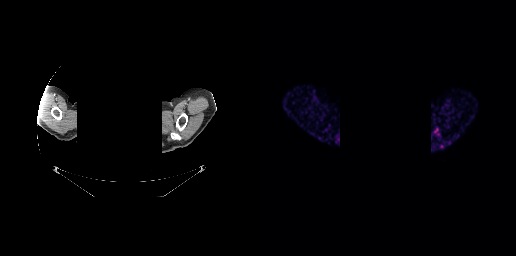
{"image_size":[516,256],"boxes_on":"pet_panel","coord_format":"x0,y0,x1,y1","psma_avid_lesions":false,"modality":"PSMA PET/CT","view":"axial","tracer":"68Ga-PSMA","deidentification":"facial region redacted"}